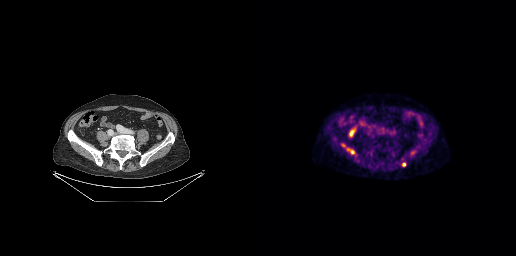
{"modality":"PSMA PET/CT","view":"axial","tracer":"[18F]PSMA-1007","image_size":[516,256],"boxes_on":"pet_panel","coord_format":"x0,y0,x1,y1","partial":true,"lesion_bboxes":[[350,149,354,154]],"small_foci_centers":[[412,152]]}